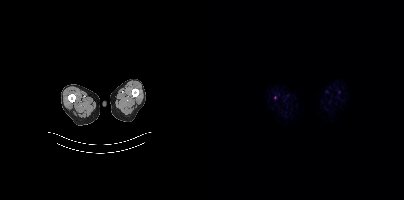
Findings: Only PSMA-avid lesion pieces thinner than 2 PET voxels on this slice (not listed).
- Two-panel axial: CT | PSMA PET, 18F tracer
- slice 9 of 413